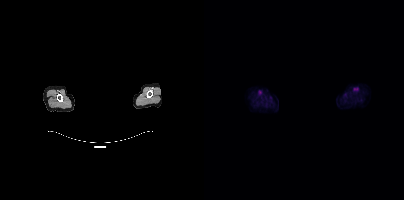
Facial anatomy redacted by setting a rectangular region of the head to black. Two-panel axial: CT | PSMA PET, 18F-PSMA tracer. Slice position z = -158 mm. No tumor lesions annotated on this slice.